- Paired axial CT (left) and PSMA PET (right), 18F tracer
- slice 169 of 395
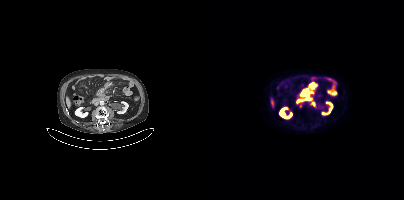
Findings: Coordinates are pixels of the whole 404×200 image, on the PET (right) panel. PSMA-avid tumor lesion bounding box (x1, y1, x2, y2): x1=302 y1=82 x2=316 y2=94. Small PSMA-avid focus (2 to 4 PET voxels across) near (center x, center y): (300, 106).